Two-panel axial: CT | PSMA PET, 18F-PSMA tracer. Acquired on Siemens Biograph mCT Flow 20. Slice 6 of 427. PET matrix 200×200, 4.1 mm in-plane voxel size.
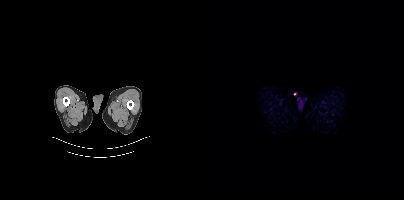
No PSMA-avid tumor lesions on this slice.